Left: CT. Right: PSMA PET, same axial level, 18F tracer.
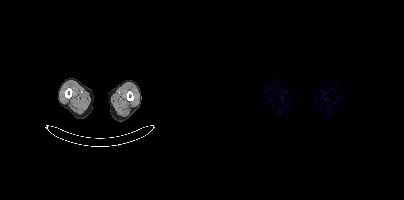
No tumor lesions annotated on this slice.